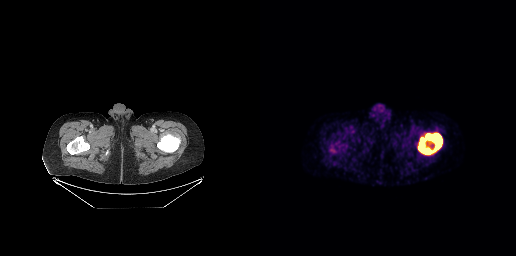
Coordinates are pixels of the whole 516×256 image, on the PET (right) panel. PSMA-avid tumor lesion bounding box (x0, y0)-(x1, y1): (418, 133)-(442, 154).